modality: PSMA PET/CT | tracer: 18F | view: axial | PET matrix: 256×256
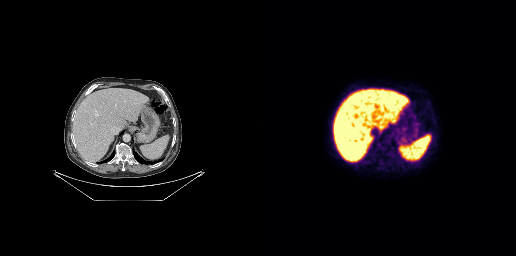
Negative for PSMA-avid disease on this slice.